- Paired axial CT (left) and PSMA PET (right), 68Ga-PSMA tracer
- slice 19 of 195
- PET matrix 168×168, 4.1 mm in-plane voxel size
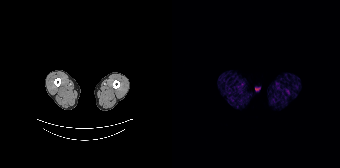
Findings: This slice has no annotated PSMA-avid lesion.